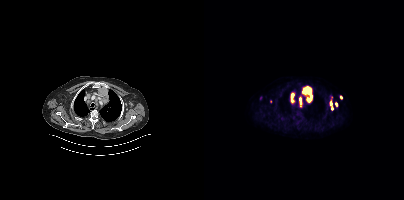
Coordinates are pixels of the whole 404×200 image, on the PET (right) panel. PSMA-avid tumor lesion bounding boxes (x0,y0,x1,y1): [302,86,312,102]; [290,92,294,103]; [299,96,302,107]; [330,101,333,110]; [340,95,342,99]; [335,102,337,106]. Small PSMA-avid foci (2 to 4 PET voxels across) near (center x, center y): (270, 101); (260, 97).